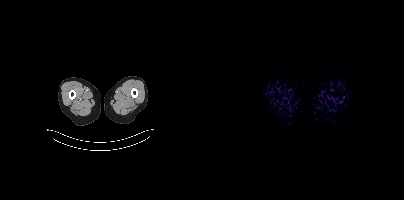
- Two-panel axial: CT | PSMA PET, 18F-PSMA tracer
- acquired on Siemens Biograph mCT Flow 20
- slice 1 of 423
- PET matrix 200×200, 4.1 mm in-plane voxel size
Findings: This slice has no annotated PSMA-avid lesion.